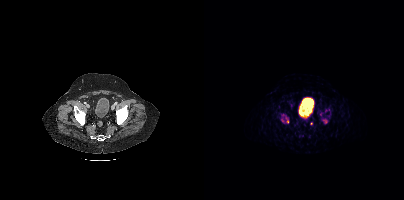
{"modality":"PSMA PET/CT","view":"axial","tracer":"68Ga","image_size":[404,200],"boxes_on":"pet_panel","coord_format":"x0,y0,x1,y1","partial":true,"lesion_bboxes":[[322,118,327,123]],"small_foci_centers":[[321,113],[326,110],[287,121],[311,123]]}